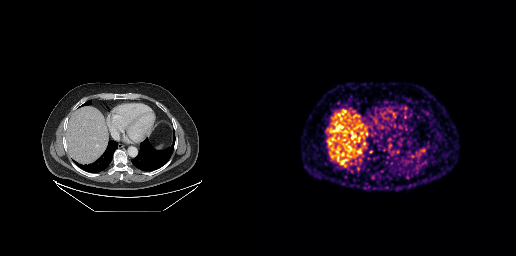
This slice has no annotated PSMA-avid lesion.